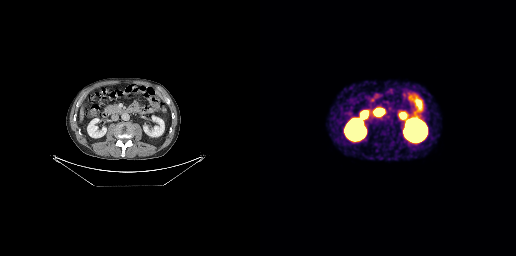
modality: PSMA PET/CT | tracer: 68Ga | view: axial
This slice has no annotated PSMA-avid lesion.